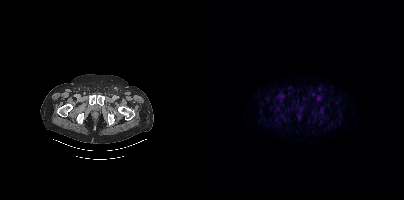
No tumor lesions annotated on this slice. Left: CT. Right: PSMA PET, same axial level, [18F]PSMA-1007 tracer. Acquired on Siemens Biograph mCT Flow 20. Slice position z = -1499 mm. PET matrix 200×200, 4.1 mm in-plane voxel size.